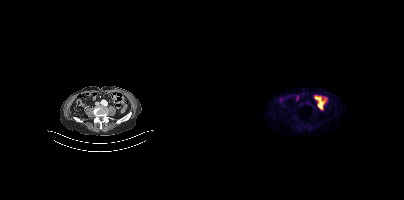
No PSMA-avid tumor lesions on this slice.